modality: PSMA PET/CT | tracer: 18F-PSMA | view: axial
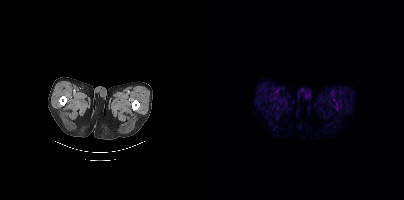
Negative for PSMA-avid disease on this slice.